modality: PSMA PET/CT | tracer: 18F | view: axial
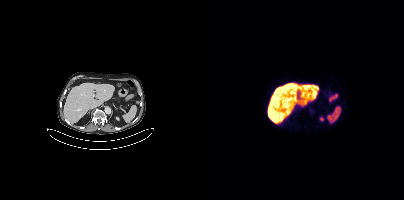
Negative for PSMA-avid disease on this slice.